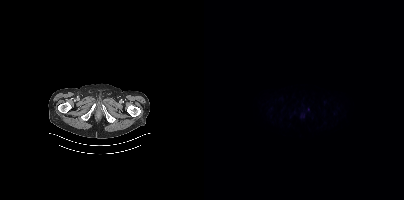
Negative for PSMA-avid disease on this slice.
modality: PSMA PET/CT | tracer: [18F]PSMA-1007 | view: axial